- Two-panel axial: CT | PSMA PET, 18F tracer
- slice 305 of 423
- PET matrix 200×200, 4.1 mm in-plane voxel size
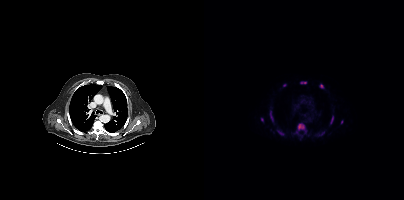
Findings: Coordinates are pixels of the whole 404×200 image, on the PET (right) panel. (showing 11 of 12 foci) PSMA-avid tumor lesion bounding boxes (x0, y0)-(x1, y1): (294, 123)-(305, 134) / (270, 111)-(273, 121) / (277, 130)-(284, 135) / (320, 84)-(324, 88) / (330, 116)-(333, 123) / (300, 82)-(306, 83). Small PSMA-avid foci (2 to 4 PET voxels across) near (center x, center y): (262, 119) / (284, 85) / (341, 121) / (322, 133) / (301, 135).